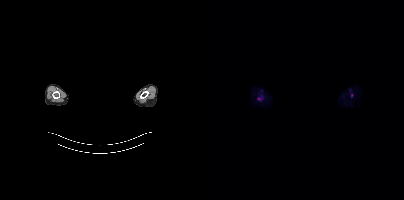
{"modality":"PSMA PET/CT","view":"axial","tracer":"18F","image_size":[404,200],"boxes_on":"pet_panel","coord_format":"x0,y0,x1,y1","redaction":"rectangular block over head set to black","lesion_bboxes":[],"small_foci_centers":[[259,99],[351,95]]}